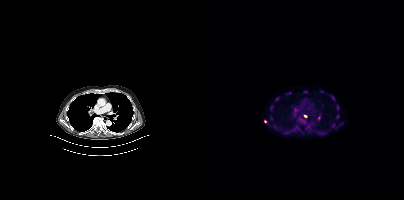
{"modality":"PSMA PET/CT","view":"axial","tracer":"18F-PSMA","image_size":[404,200],"boxes_on":"pet_panel","coord_format":"x0,y0,x1,y1","lesion_bboxes":[[336,105,339,110],[303,90,307,93],[331,95,334,100],[287,92,291,94],[336,114,339,118]],"small_foci_centers":[[265,121],[277,98],[271,107],[305,116],[271,118],[274,127]]}